Left: CT. Right: PSMA PET, same axial level, 18F-PSMA tracer. Slice position z = 90 mm. PET matrix 200×200, 4.1 mm in-plane voxel size.
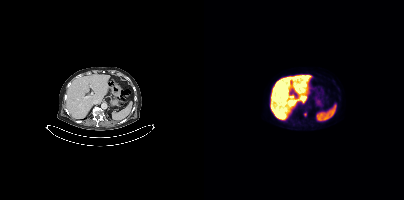
Only PSMA-avid lesion pieces thinner than 2 PET voxels on this slice (not listed).